Technique: Left: CT. Right: PSMA PET, same axial level, 68Ga-PSMA tracer.
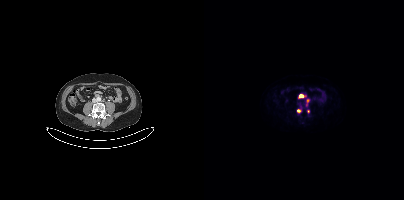
Findings: Coordinates are pixels of the whole 404×200 image, on the PET (right) panel. PSMA-avid tumor lesion bounding boxes (x0, y0)-(x1, y1): (306, 99)-(309, 104); (298, 95)-(303, 98). Small PSMA-avid foci (2 to 4 PET voxels across) near (center x, center y): (298, 110); (308, 111); (300, 106).